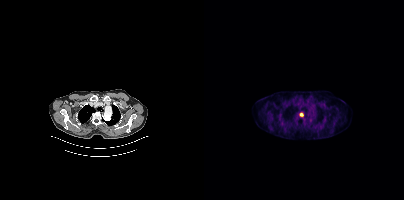
Coordinates are pixels of the whole 404×200 image, on the PET (right) panel. Small PSMA-avid focus (2 to 4 PET voxels across) near (center x, center y): (301, 114).